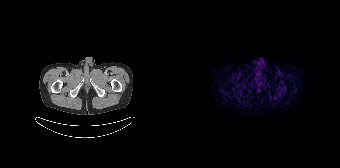
Left: CT. Right: PSMA PET, same axial level, 68Ga tracer. Acquired on Siemens Biograph 64-4R TruePoint. PET matrix 168×168, 4.1 mm in-plane voxel size. Negative for PSMA-avid disease on this slice.